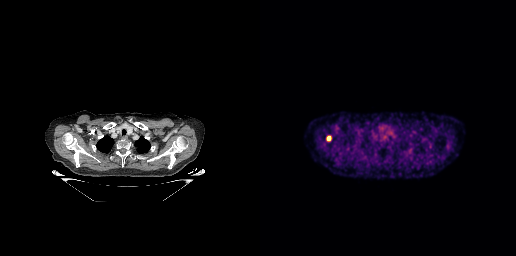
{"modality":"PSMA PET/CT","view":"axial","tracer":"18F-PSMA","image_size":[516,256],"boxes_on":"pet_panel","coord_format":"x0,y0,x1,y1","lesion_bboxes":[[327,136,330,140]]}